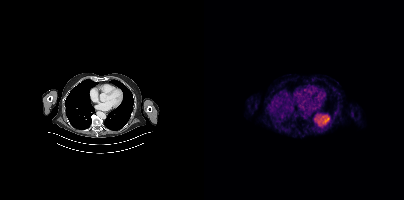
Negative for PSMA-avid disease on this slice. Left: CT. Right: PSMA PET, same axial level, 18F tracer. Slice 265 of 427.